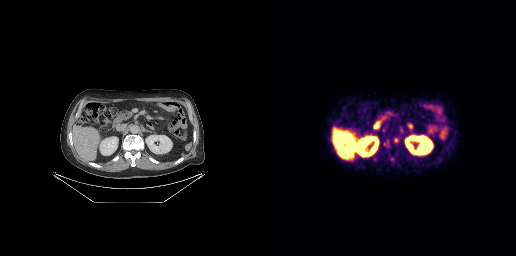
Findings: Coordinates are pixels of the whole 516×256 image, on the PET (right) panel. PSMA-avid tumor lesion bounding boxes (x1, y1, x2, y2): x1=394 y1=139 x2=398 y2=142 | x1=387 y1=140 x2=388 y2=145. Small PSMA-avid foci (2 to 4 PET voxels across) near (center x, center y): (384, 144) | (391, 158).
- Paired axial CT (left) and PSMA PET (right), 18F-PSMA tracer
- acquired on GE Discovery 690